modality: PSMA PET/CT | tracer: [18F]PSMA-1007 | view: axial
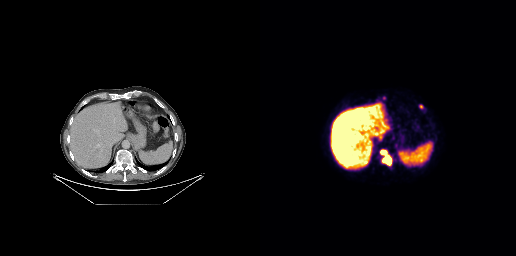
Coordinates are pixels of the whole 516×256 image, on the PET (right) panel. PSMA-avid tumor lesion bounding boxes (x0,y0,x1,y1): [380,149,392,165], [419,104,423,108]. Small PSMA-avid focus (2 to 4 PET voxels across) near (center x, center y): (383, 97).